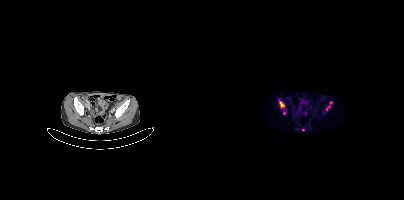
{"modality":"PSMA PET/CT","view":"axial","tracer":"68Ga-PSMA","image_size":[404,200],"boxes_on":"pet_panel","coord_format":"x0,y0,x1,y1","lesion_bboxes":[[279,101,284,107],[326,106,330,110]],"small_foci_centers":[[331,102],[303,129],[297,129]]}